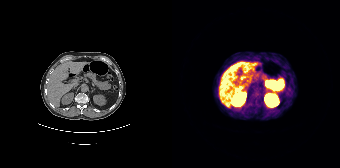
Findings: No tumor lesions annotated on this slice.
- Left: CT. Right: PSMA PET, same axial level, 68Ga tracer
- slice position z = -944 mm